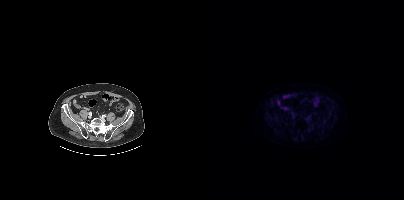
Paired axial CT (left) and PSMA PET (right), 18F tracer. Acquired on Siemens Biograph mCT Flow 20. Slice position z = -1455 mm. Negative for PSMA-avid disease on this slice.